modality: PSMA PET/CT | tracer: 18F-PSMA | view: axial
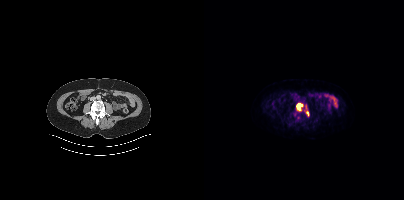
Coordinates are pixels of the whole 404×200 image, on the PET (right) panel. PSMA-avid tumor lesion bounding box (x0,y0,x1,y1): [296,103,302,110]. Small PSMA-avid focus (2 to 4 PET voxels across) near (center x, center y): (307, 113).